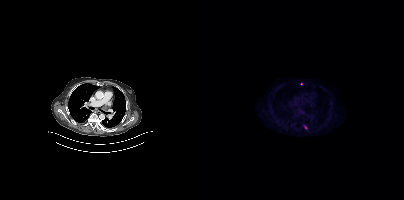
Coordinates are pixels of the whole 404×200 image, on the PET (right) panel. PSMA-avid tumor lesion bounding box (x0, y0)-(x1, y1): (304, 125)-(307, 129). Small PSMA-avid focus (2 to 4 PET voxels across) near (center x, center y): (301, 83). Two-panel axial: CT | PSMA PET, [18F]PSMA-1007 tracer. Acquired on Siemens Biograph mCT Flow 20. Slice 257 of 383. PET matrix 200×200, 4.1 mm in-plane voxel size.